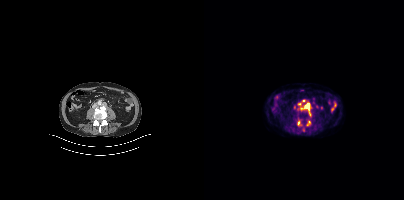
Left: CT. Right: PSMA PET, same axial level, 18F tracer. Acquired on Siemens Biograph mCT Flow 20. Slice 149 of 405. Coordinates are pixels of the whole 404×200 image, on the PET (right) panel. (showing 3 of 6 foci) PSMA-avid tumor lesion bounding boxes (x0,y0,x1,y1): [305,103,309,108], [309,111,310,115]. Small PSMA-avid focus (2 to 4 PET voxels across) near (center x, center y): (298, 122).